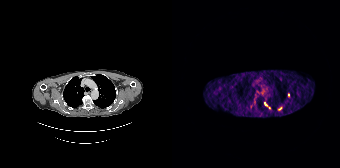
{"modality":"PSMA PET/CT","view":"axial","tracer":"68Ga-PSMA","image_size":[340,168],"boxes_on":"pet_panel","coord_format":"x0,y0,x1,y1","partial":true,"lesion_bboxes":[],"small_foci_centers":[[265,103],[280,108],[288,94]]}